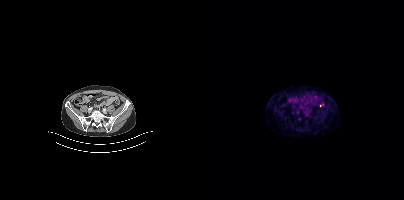
{"image_size":[404,200],"boxes_on":"pet_panel","coord_format":"x0,y0,x1,y1","partial":true,"lesion_bboxes":[],"modality":"PSMA PET/CT","view":"axial","tracer":"[68Ga]Ga-PSMA-11"}